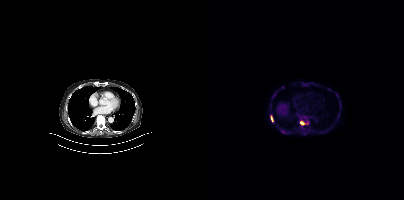
Paired axial CT (left) and PSMA PET (right), 18F-PSMA tracer. Slice position z = -1167 mm. PET matrix 200×200, 4.1 mm in-plane voxel size. Coordinates are pixels of the whole 404×200 image, on the PET (right) panel. (showing 3 of 4 foci) PSMA-avid tumor lesion bounding boxes (x0,y0,x1,y1): [300,120,308,124] [271,116,273,121]. Small PSMA-avid focus (2 to 4 PET voxels across) near (center x, center y): (283, 131).